Technique: Left: CT. Right: PSMA PET, same axial level, 18F tracer.
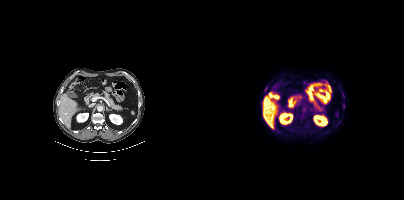
Findings: Coordinates are pixels of the whole 404×200 image, on the PET (right) panel. PSMA-avid tumor lesion bounding box (x0,y0,x1,y1): [264,86,267,91].